modality: PSMA PET/CT | tracer: 18F | view: axial
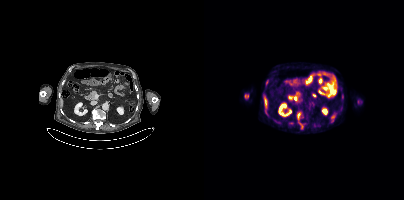
Coordinates are pixels of the whole 404×200 image, on the PET (right) panel. (showing 2 of 3 foci) PSMA-avid tumor lesion bounding box (x0,y0,x1,y1): [297,113,300,119]. Small PSMA-avid focus (2 to 4 PET voxels across) near (center x, center y): (266, 82).